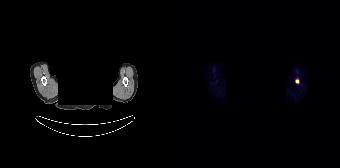
- Paired axial CT (left) and PSMA PET (right), 18F tracer
- acquired on Siemens Biograph 64-4R TruePoint
- PET matrix 168×168, 4.1 mm in-plane voxel size
- any black rectangle over the head is a privacy mask, not anatomy
Findings: Coordinates are pixels of the whole 340×168 image, on the PET (right) panel. PSMA-avid tumor lesion bounding box (x1, y1, x2, y2): x1=295 y1=79 x2=298 y2=83.